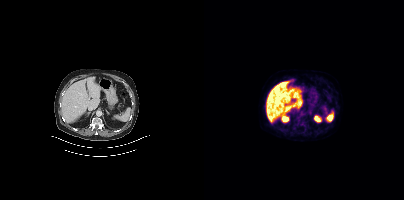
{"modality":"PSMA PET/CT","view":"axial","tracer":"18F","image_size":[404,200],"boxes_on":"pet_panel","coord_format":"x0,y0,x1,y1","psma_avid_lesions":false}